modality: PSMA PET/CT | tracer: 18F-PSMA | view: axial | PET matrix: 168×168
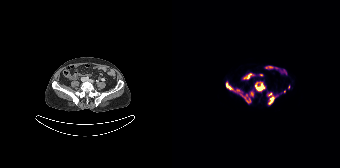
Coordinates are pixels of the whole 340×168 image, on the PET (right) panel. PSMA-avid tumor lesion bounding boxes (x0, y0)-(x1, y1): (244, 81)-(266, 103) / (266, 92)-(277, 104) / (226, 82)-(240, 92). Small PSMA-avid foci (2 to 4 PET voxels across) near (center x, center y): (288, 86) / (284, 91) / (241, 94).